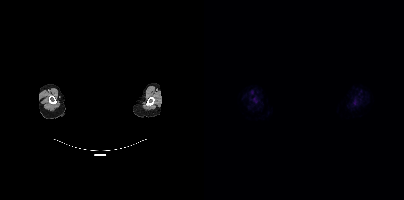
Two-panel axial: CT | PSMA PET, 18F tracer. Acquired on Siemens Biograph mCT Flow 20. Slice position z = -667 mm. Facial anatomy redacted by setting a rectangular region of the head to black.
Coordinates are pixels of the whole 404×200 image, on the PET (right) panel. PSMA-avid tumor lesion bounding boxes:
| # | x0 | y0 | x1 | y1 |
|---|---|---|---|---|
| 1 | 252 | 98 | 257 | 103 |
| 2 | 353 | 101 | 357 | 105 |